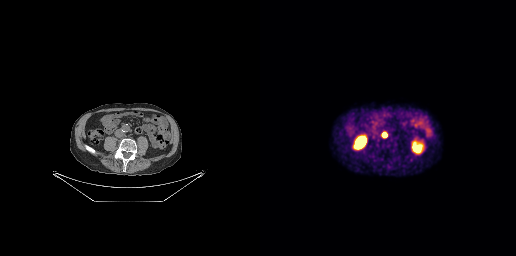
Technique: Paired axial CT (left) and PSMA PET (right), [68Ga]Ga-PSMA-11 tracer. slice position z = -612 mm.
Findings: Coordinates are pixels of the whole 516×256 image, on the PET (right) panel. PSMA-avid tumor lesion bounding box (x0, y0)-(x1, y1): (382, 133)-(386, 137).